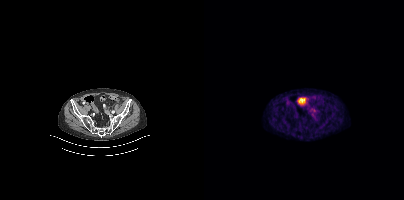
Coordinates are pixels of the whole 404×200 image, on the PET (right) panel. Small PSMA-avid focus (2 to 4 PET voxels across) near (center x, center y): (314, 110).